Left: CT. Right: PSMA PET, same axial level, 18F tracer. Slice 342 of 401. PET matrix 200×200, 4.1 mm in-plane voxel size. A rectangle over the head was blacked out to remove identifiable facial features.
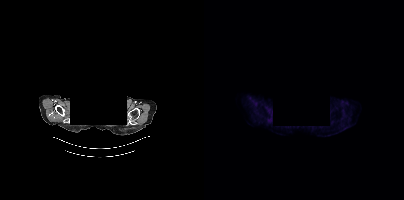
No tumor lesions annotated on this slice.